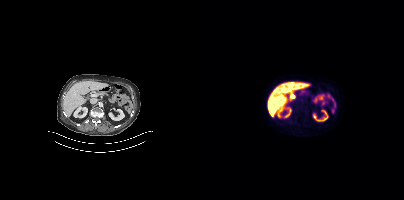
No PSMA-avid tumor lesions on this slice. Left: CT. Right: PSMA PET, same axial level, [18F]PSMA-1007 tracer. Slice 179 of 383. PET matrix 200×200, 4.1 mm in-plane voxel size.